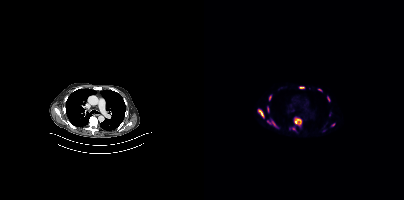
Coordinates are pixels of the whole 404×200 image, on the PET (right) panel. (showing 10 of 11 foci) PSMA-avid tumor lesion bounding boxes (x0,y0,x1,y1): [294,118,301,125], [258,109,264,117], [272,121,276,126], [269,95,271,100], [299,87,304,88], [267,107,269,111], [327,97,329,101]. Small PSMA-avid foci (2 to 4 PET voxels across) near (center x, center y): (293, 128), (319, 90), (333, 124).